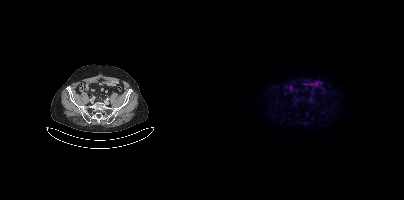
Findings: Negative for PSMA-avid disease on this slice.
- Left: CT. Right: PSMA PET, same axial level, 18F-PSMA tracer
- acquired on Siemens Biograph mCT Flow 20
- slice 137 of 433
- PET matrix 200×200, 4.1 mm in-plane voxel size